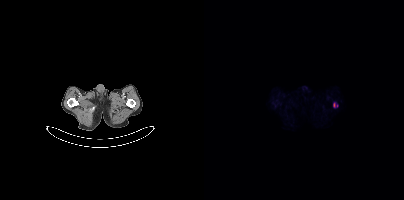
Coordinates are pixels of the whole 404×200 image, on the PET (right) panel. (showing 1 of 2 foci) PSMA-avid tumor lesion bounding box (x1, y1, x2, y2): x1=333 y1=103 x2=335 y2=107.